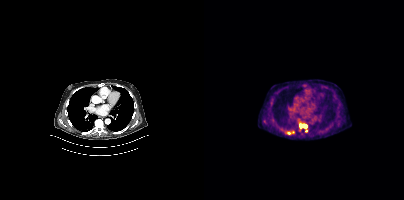
{"image_size":[404,200],"boxes_on":"pet_panel","coord_format":"x0,y0,x1,y1","lesion_bboxes":[[300,124,306,127],[287,131,294,134]],"small_foci_centers":[[306,130]],"modality":"PSMA PET/CT","view":"axial","tracer":"[18F]PSMA-1007"}